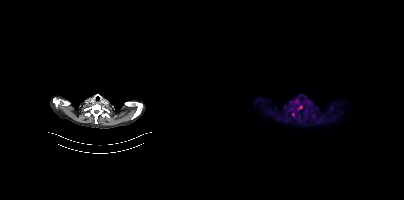
Findings: Coordinates are pixels of the whole 404×200 image, on the PET (right) panel. Small PSMA-avid focus (2 to 4 PET voxels across) near (center x, center y): (300, 107).
- Two-panel axial: CT | PSMA PET, 18F tracer
- PET matrix 200×200, 4.1 mm in-plane voxel size